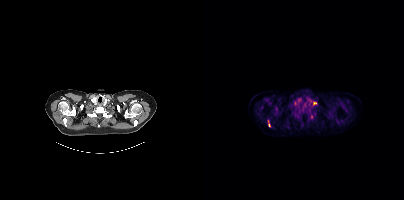
Coordinates are pixels of the whole 404×200 image, on the PET (right) panel. Small PSMA-avid foci (2 to 4 PET voxels across) near (center x, center y): (314, 103) (311, 116) (269, 125).
modality: PSMA PET/CT | tracer: 18F | view: axial | PET matrix: 200×200